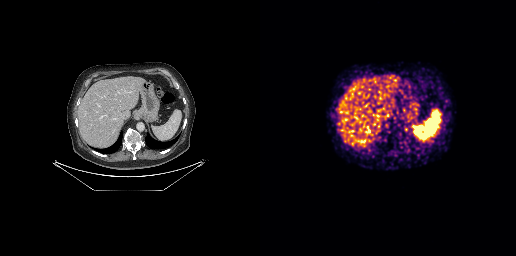
No PSMA-avid tumor lesions on this slice.